Paired axial CT (left) and PSMA PET (right), [18F]PSMA-1007 tracer.
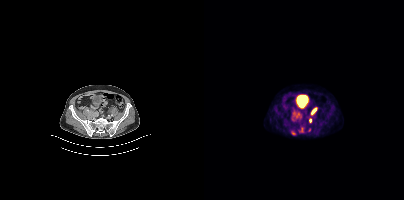
Coordinates are pixels of the whole 404×200 image, on the PET (right) panel. PSMA-avid tumor lesion bounding boxes (partial; 1 more focus not listed):
| # | x0 | y0 | x1 | y1 |
|---|---|---|---|---|
| 1 | 292 | 114 | 295 | 119 |
| 2 | 291 | 131 | 295 | 135 |
Small PSMA-avid foci (2 to 4 PET voxels across) near (center x, center y): (313, 110); (310, 120).